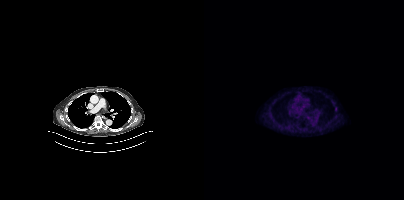
modality: PSMA PET/CT | tracer: 18F | view: axial
Coordinates are pixels of the whole 404×200 image, on the PET (right) panel. Small PSMA-avid focus (2 to 4 PET voxels across) near (center x, center y): (335, 109).